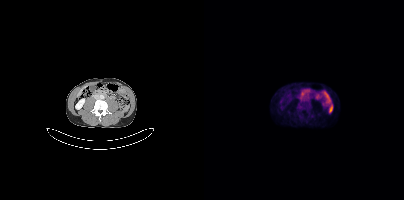
Coordinates are pixels of the whole 404×200 image, on the PET (right) panel. PSMA-avid tumor lesion bounding box (x0, y0)-(x1, y1): (298, 104)-(303, 110).